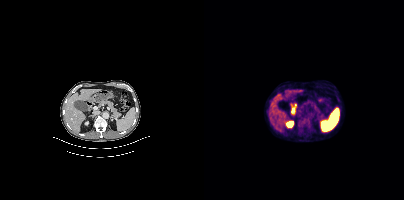
Two-panel axial: CT | PSMA PET, 18F-PSMA tracer. Slice 230 of 448. PET matrix 200×200, 4.1 mm in-plane voxel size.
Coordinates are pixels of the whole 404×200 image, on the PET (right) panel. PSMA-avid tumor lesion bounding boxes:
| # | x0 | y0 | x1 | y1 |
|---|---|---|---|---|
| 1 | 301 | 117 | 311 | 127 |